modality: PSMA PET/CT | tracer: 18F | view: axial | PET matrix: 200×200
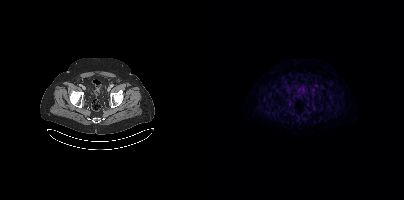
Coordinates are pixels of the whole 404×200 image, on the PET (right) panel. Small PSMA-avid focus (2 to 4 PET voxels across) near (center x, center y): (291, 102).